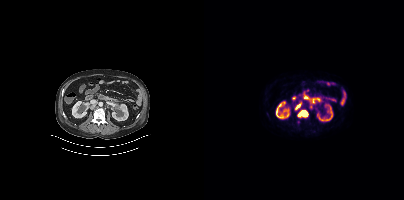
{"image_size":[404,200],"boxes_on":"pet_panel","coord_format":"x0,y0,x1,y1","lesion_bboxes":[[297,110,308,117],[295,102,301,109]],"modality":"PSMA PET/CT","view":"axial","tracer":"18F"}